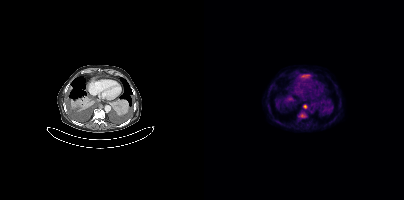
{"modality":"PSMA PET/CT","view":"axial","tracer":"[18F]PSMA-1007","image_size":[404,200],"boxes_on":"pet_panel","coord_format":"x0,y0,x1,y1","lesion_bboxes":[],"small_foci_centers":[[304,106]]}